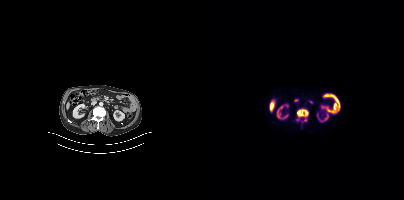
Coordinates are pixels of the whole 404×200 image, on the PET (right) panel. (showing 1 of 2 foci) PSMA-avid tumor lesion bounding box (x0, y0)-(x1, y1): (297, 109)-(308, 116).
modality: PSMA PET/CT | tracer: [18F]PSMA-1007 | view: axial